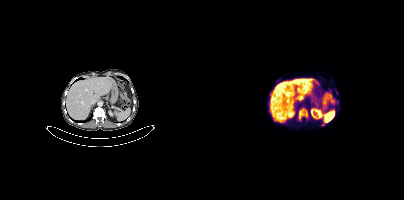
Coordinates are pixels of the whole 404×200 image, on the PET (right) panel. PSMA-avid tumor lesion bounding box (x0,y0,x1,y1): [299,108,307,119]. Two-panel axial: CT | PSMA PET, 18F-PSMA tracer. PET matrix 200×200, 4.1 mm in-plane voxel size.